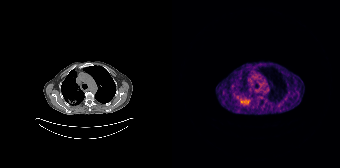
{"modality":"PSMA PET/CT","view":"axial","tracer":"[68Ga]Ga-PSMA-11","image_size":[340,168],"boxes_on":"pet_panel","coord_format":"x0,y0,x1,y1","lesion_bboxes":[[240,98,249,105]]}